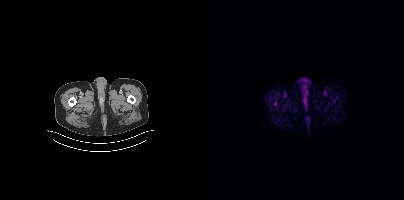
Left: CT. Right: PSMA PET, same axial level, 18F tracer. Slice 32 of 411. PET matrix 200×200, 4.1 mm in-plane voxel size. Only PSMA-avid lesion pieces thinner than 2 PET voxels on this slice (not listed).